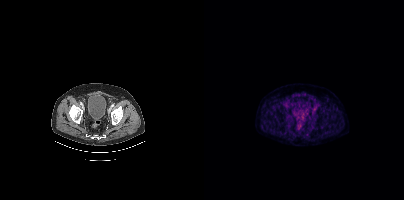
- Two-panel axial: CT | PSMA PET, 18F tracer
- acquired on Siemens Biograph mCT Flow 20
Findings: No PSMA-avid tumor lesions on this slice.